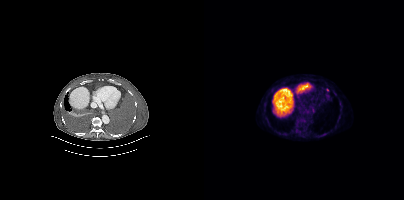
Findings: Coordinates are pixels of the whole 404×200 image, on the PET (right) panel. (showing 2 of 3 foci) PSMA-avid tumor lesion bounding box (x0,y0,x1,y1): [311,108,314,112]. Small PSMA-avid focus (2 to 4 PET voxels across) near (center x, center y): (327, 89).
- Paired axial CT (left) and PSMA PET (right), 18F-PSMA tracer
- slice position z = -1380 mm
- PET matrix 200×200, 4.1 mm in-plane voxel size